modality: PSMA PET/CT | tracer: 68Ga-PSMA | view: axial | PET matrix: 256×256
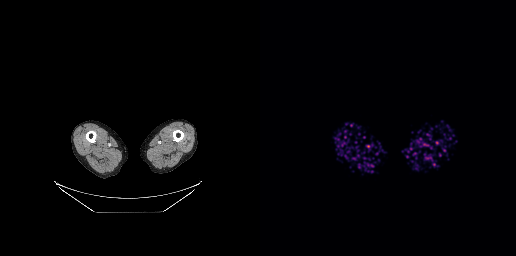
No PSMA-avid tumor lesions on this slice.